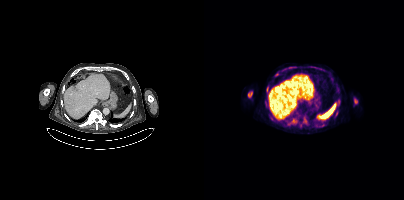
modality: PSMA PET/CT | tracer: [18F]PSMA-1007 | view: axial
Coordinates are pixels of the whole 404×200 image, on the PET (right) panel. (showing 5 of 6 foci) PSMA-avid tumor lesion bounding boxes (x0,y0,x1,y1): [248,91,252,97]; [354,99,357,103]. Small PSMA-avid foci (2 to 4 PET voxels across) near (center x, center y): (267, 88); (338, 104); (276, 74).